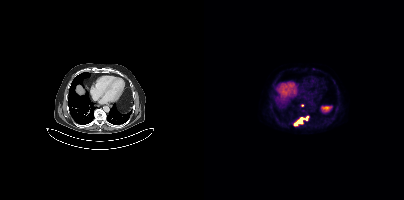
- Paired axial CT (left) and PSMA PET (right), 18F-PSMA tracer
- slice 258 of 419
- PET matrix 200×200, 4.1 mm in-plane voxel size
Findings: Coordinates are pixels of the whole 404×200 image, on the PET (right) panel. (showing 2 of 3 foci) PSMA-avid tumor lesion bounding box (x0,y0,x1,y1): [294,118,303,125]. Small PSMA-avid focus (2 to 4 PET voxels across) near (center x, center y): (302, 105).